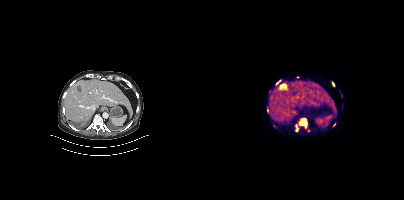
- Paired axial CT (left) and PSMA PET (right), 18F-PSMA tracer
- slice position z = -1225 mm
- PET matrix 200×200, 4.1 mm in-plane voxel size
Findings: Coordinates are pixels of the whole 404×200 image, on the PET (right) panel. (showing 5 of 7 foci) PSMA-avid tumor lesion bounding boxes (x0,y0,x1,y1): [295,118,307,132]; [332,82,334,86]; [276,80,280,84]. Small PSMA-avid foci (2 to 4 PET voxels across) near (center x, center y): (267, 110); (334, 124).